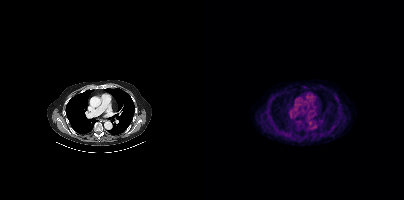
- Left: CT. Right: PSMA PET, same axial level, 18F tracer
- slice position z = -431 mm
Findings: This slice has no annotated PSMA-avid lesion.